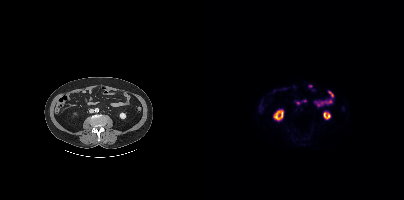
Negative for PSMA-avid disease on this slice.